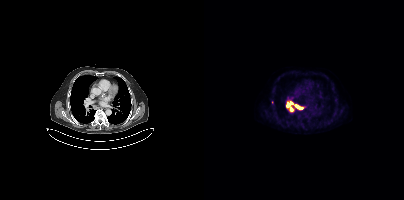
{"modality":"PSMA PET/CT","view":"axial","tracer":"18F-PSMA","image_size":[404,200],"boxes_on":"pet_panel","coord_format":"x0,y0,x1,y1","lesion_bboxes":[[295,105,302,109]]}